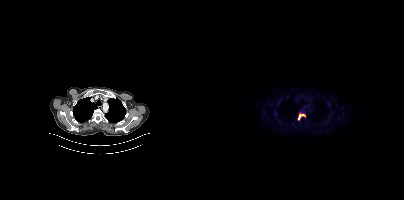
Findings: Coordinates are pixels of the whole 404×200 image, on the PET (right) panel. PSMA-avid tumor lesion bounding box (x0, y0)-(x1, y1): (297, 112)-(305, 120).
Technique: Two-panel axial: CT | PSMA PET, 18F tracer. acquired on Siemens Biograph mCT Flow 20. PET matrix 200×200, 4.1 mm in-plane voxel size.